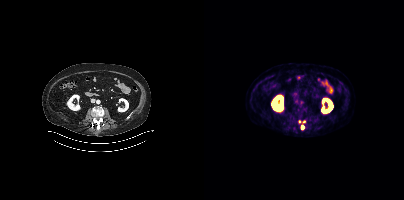
Paired axial CT (left) and PSMA PET (right), 18F-PSMA tracer. PET matrix 200×200, 4.1 mm in-plane voxel size. Coordinates are pixels of the whole 404×200 image, on the PET (right) panel. (showing 3 of 4 foci) Small PSMA-avid foci (2 to 4 PET voxels across) near (center x, center y): (299, 121); (303, 121); (302, 127).